Technique: Two-panel axial: CT | PSMA PET, 18F tracer. acquired on Siemens Biograph mCT Flow 20. slice position z = -418 mm.
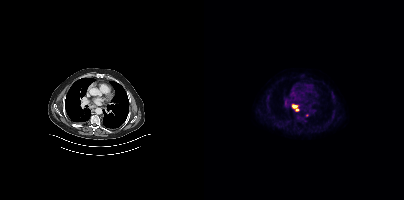
Findings: Coordinates are pixels of the whole 404×200 image, on the PET (right) panel. PSMA-avid tumor lesion bounding box (x0, y0)-(x1, y1): (292, 104)-(299, 111).